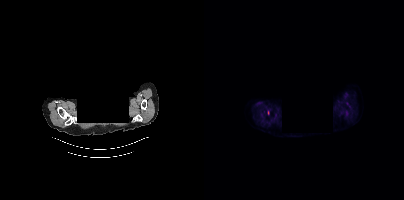
{"modality":"PSMA PET/CT","view":"axial","tracer":"18F-PSMA","image_size":[404,200],"boxes_on":"pet_panel","coord_format":"x0,y0,x1,y1","partial":true,"lesion_bboxes":[],"redaction":"head region blacked out before release"}